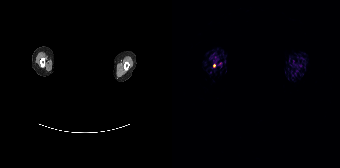
Privacy masking over the head, with the pixels inside a rectangle set to black. Two-panel axial: CT | PSMA PET, 68Ga tracer. Acquired on Siemens Biograph 64-4R TruePoint. Coordinates are pixels of the whole 340×168 image, on the PET (right) panel. Small PSMA-avid focus (2 to 4 PET voxels across) near (center x, center y): (214, 65).